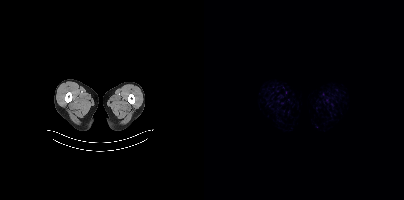
modality: PSMA PET/CT | tracer: [18F]PSMA-1007 | view: axial | PET matrix: 200×200
No PSMA-avid tumor lesions on this slice.